Technique: Left: CT. Right: PSMA PET, same axial level, 68Ga-PSMA tracer. PET matrix 200×200, 4.1 mm in-plane voxel size.
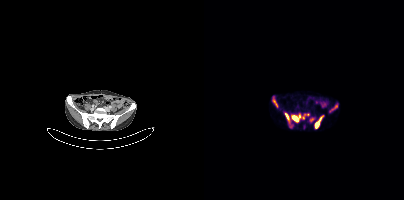
Findings: Coordinates are pixels of the whole 404×200 image, on the PET (right) panel. PSMA-avid tumor lesion bounding boxes (x1, y1, x2, y2): x1=292 y1=114 x2=300 y2=122 | x1=315 y1=117 x2=321 y2=128 | x1=272 y1=97 x2=277 y2=107 | x1=285 y1=113 x2=289 y2=119. Small PSMA-avid foci (2 to 4 PET voxels across) near (center x, center y): (290, 125) | (336, 106) | (307, 114) | (303, 117).